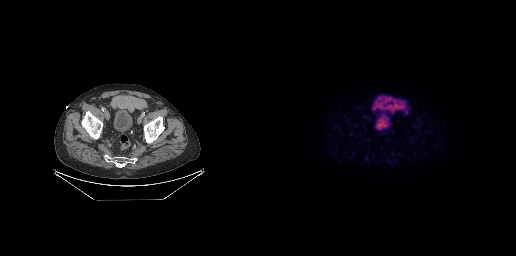
Paired axial CT (left) and PSMA PET (right), 18F-PSMA tracer. Slice position z = -677 mm. PET matrix 256×256, 2.7 mm in-plane voxel size. Coordinates are pixels of the whole 516×256 image, on the PET (right) panel. PSMA-avid tumor lesion bounding box (x1, y1, x2, y2): x1=404 y1=108 x2=407 y2=113.